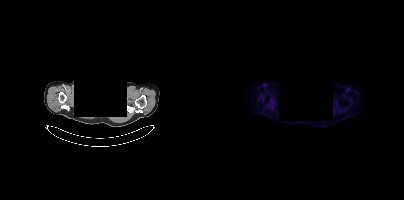
{"modality":"PSMA PET/CT","view":"axial","tracer":"18F-PSMA","image_size":[404,200],"boxes_on":"pet_panel","coord_format":"x0,y0,x1,y1","psma_avid_lesions":false,"redaction":"facial region redacted"}